- Left: CT. Right: PSMA PET, same axial level, 18F tracer
- PET matrix 200×200, 4.1 mm in-plane voxel size
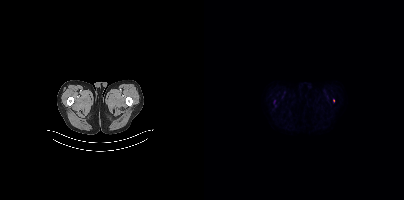
Findings: Coordinates are pixels of the whole 404×200 image, on the PET (right) panel. Small PSMA-avid focus (2 to 4 PET voxels across) near (center x, center y): (333, 100).